Technique: Two-panel axial: CT | PSMA PET, 68Ga tracer. slice 36 of 299. PET matrix 256×256, 2.7 mm in-plane voxel size.
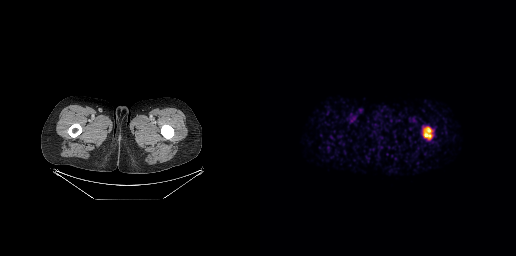
Findings: Coordinates are pixels of the whole 516×256 image, on the PET (right) panel. PSMA-avid tumor lesion bounding box (x1, y1, x2, y2): x1=423 y1=127 x2=431 y2=138.